modality: PSMA PET/CT | tracer: 18F | view: axial | PET matrix: 200×200
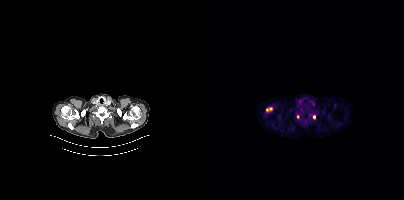
Coordinates are pixels of the whole 404×200 image, on the PET (right) panel. Small PSMA-avid foci (2 to 4 PET voxels across) near (center x, center y): (314, 116) | (271, 109) | (267, 109) | (297, 116).